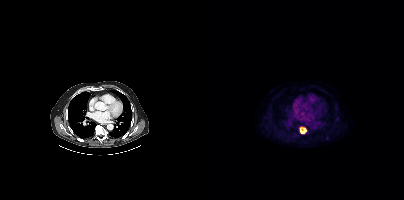
Findings: Coordinates are pixels of the whole 404×200 image, on the PET (right) panel. (showing 1 of 2 foci) PSMA-avid tumor lesion bounding box (x0, y0)-(x1, y1): (300, 127)-(306, 133).
Technique: Paired axial CT (left) and PSMA PET (right), 18F tracer. PET matrix 200×200, 4.1 mm in-plane voxel size.